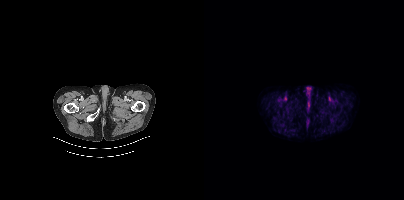
Two-panel axial: CT | PSMA PET, [18F]PSMA-1007 tracer. Slice 46 of 454. PET matrix 200×200, 4.1 mm in-plane voxel size. Negative for PSMA-avid disease on this slice.